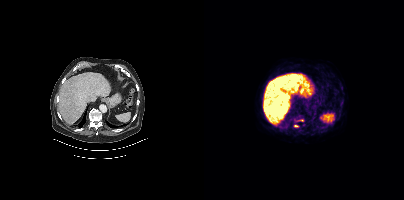
Findings: Coordinates are pixels of the whole 404×200 image, on the PET (right) panel. PSMA-avid tumor lesion bounding box (x0,y0,x1,y1): [294,125,298,126]. Small PSMA-avid focus (2 to 4 PET voxels across) near (center x, center y): (302, 120).
Technique: Two-panel axial: CT | PSMA PET, 18F-PSMA tracer. PET matrix 200×200, 4.1 mm in-plane voxel size.